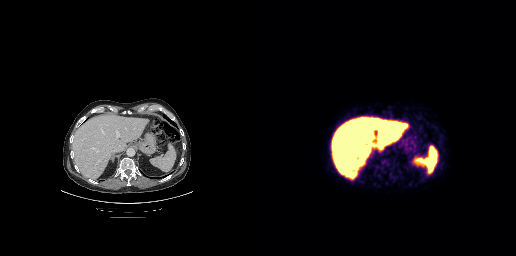
No tumor lesions annotated on this slice. Two-panel axial: CT | PSMA PET, 18F tracer. Acquired on GE Discovery 690. PET matrix 256×256, 2.7 mm in-plane voxel size.